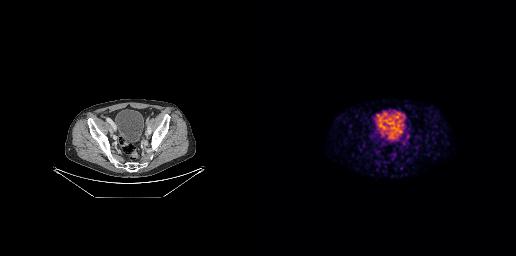
Two-panel axial: CT | PSMA PET, 68Ga tracer. Slice position z = -775 mm. PET matrix 256×256, 2.7 mm in-plane voxel size. Coordinates are pixels of the whole 516×256 image, on the PET (right) panel. Small PSMA-avid focus (2 to 4 PET voxels across) near (center x, center y): (407, 136).